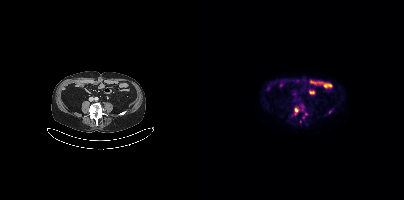
Left: CT. Right: PSMA PET, same axial level, [18F]PSMA-1007 tracer. Coordinates are pixels of the whole 404×200 image, on the PET (right) panel. (showing 4 of 6 foci) Small PSMA-avid foci (2 to 4 PET voxels across) near (center x, center y): (295, 113), (296, 110), (329, 112), (305, 113).